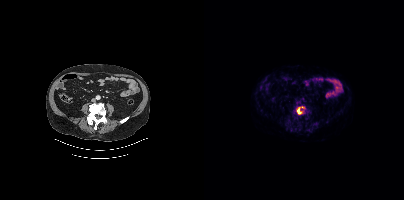
Coordinates are pixels of the whole 404×200 image, on the PET (right) panel. PSMA-avid tumor lesion bounding box (x1, y1, x2, y2): x1=296 y1=106 x2=305 y2=114. Paired axial CT (left) and PSMA PET (right), 18F tracer. Acquired on Siemens Biograph mCT Flow 20.